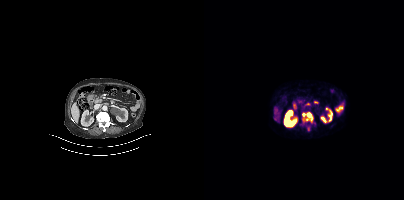
Coordinates are pixels of the whole 404×200 image, on the PET (right) panel. PSMA-avid tumor lesion bounding boxes (x0, y0)-(x1, y1): (303, 112)-(312, 121) | (303, 102)-(310, 107). Small PSMA-avid foci (2 to 4 PET voxels across) near (center x, center y): (275, 118) | (308, 129) | (303, 120).